Paired axial CT (left) and PSMA PET (right), 68Ga tracer. Slice position z = -834 mm.
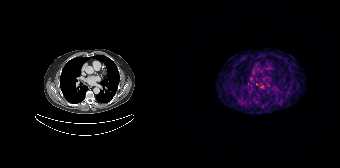
No tumor lesions annotated on this slice.